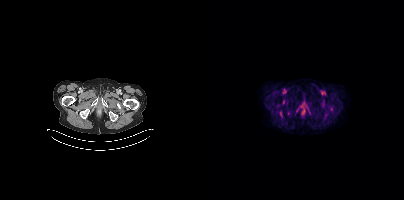
modality: PSMA PET/CT | tracer: [18F]PSMA-1007 | view: axial | PET matrix: 200×200
No PSMA-avid tumor lesions on this slice.